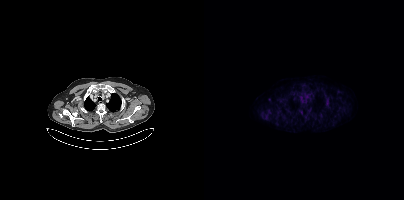
Two-panel axial: CT | PSMA PET, [18F]PSMA-1007 tracer. Acquired on Siemens Biograph mCT Flow 20. Slice position z = -258 mm. Only PSMA-avid lesion pieces thinner than 2 PET voxels on this slice (not listed).